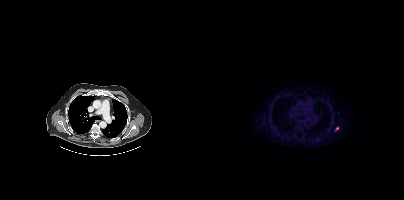
Coordinates are pixels of the whole 404×200 image, on the PET (right) panel. Small PSMA-avid focus (2 to 4 PET voxels across) near (center x, center y): (337, 128). Left: CT. Right: PSMA PET, same axial level, 18F tracer. PET matrix 200×200, 4.1 mm in-plane voxel size.